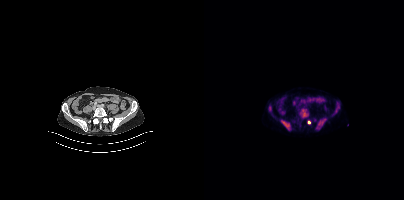
Left: CT. Right: PSMA PET, same axial level, 18F-PSMA tracer. Slice 124 of 413. Coordinates are pixels of the whole 404×200 image, on the PET (right) panel. (showing 4 of 5 foci) PSMA-avid tumor lesion bounding boxes (x0, y0)-(x1, y1): (316, 118)-(326, 129) / (300, 108)-(308, 118) / (281, 120)-(290, 130). Small PSMA-avid focus (2 to 4 PET voxels across) near (center x, center y): (309, 122).